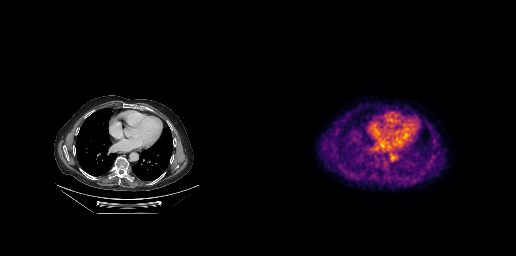
No PSMA-avid tumor lesions on this slice. Left: CT. Right: PSMA PET, same axial level, 18F-PSMA tracer.